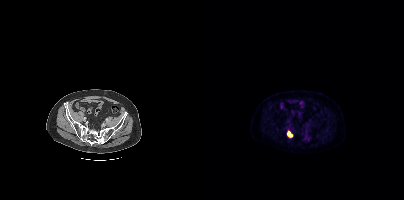
Technique: Two-panel axial: CT | PSMA PET, [18F]PSMA-1007 tracer. PET matrix 200×200, 4.1 mm in-plane voxel size.
Findings: Coordinates are pixels of the whole 404×200 image, on the PET (right) panel. PSMA-avid tumor lesion bounding box (x1, y1, x2, y2): x1=287 y1=132 x2=292 y2=136.